Paired axial CT (left) and PSMA PET (right), [18F]PSMA-1007 tracer. Acquired on Siemens Biograph mCT Flow 20. Slice 296 of 395. PET matrix 200×200, 4.1 mm in-plane voxel size.
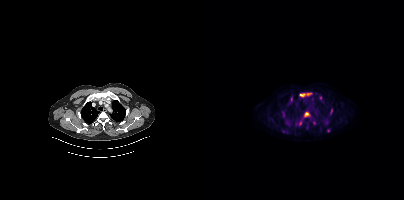
Coordinates are pixels of the whole 404×200 image, on the PET (right) panel. (showing 10 of 11 foci) PSMA-avid tumor lesion bounding boxes (x0,y0,x1,y1): [299,93,311,97]; [304,112,310,116]; [299,118,302,124]; [290,97,292,101]. Small PSMA-avid foci (2 to 4 PET voxels across) near (center x, center y): (320, 97); (283, 115); (328, 130); (283, 131); (331, 110); (314, 123).